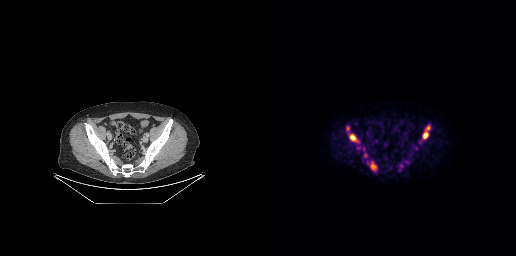
Findings: Coordinates are pixels of the whole 516×256 image, on the PET (right) panel. (showing 5 of 7 foci) PSMA-avid tumor lesion bounding boxes (x0,y0,x1,y1): [422,125,430,139] [348,133,359,143] [370,161,376,170] [346,126,349,130]. Small PSMA-avid focus (2 to 4 PET voxels across) near (center x, center y): (365, 155).
Technique: Paired axial CT (left) and PSMA PET (right), [18F]PSMA-1007 tracer. acquired on GE Discovery 690. slice position z = -685 mm. PET matrix 256×256, 2.7 mm in-plane voxel size.